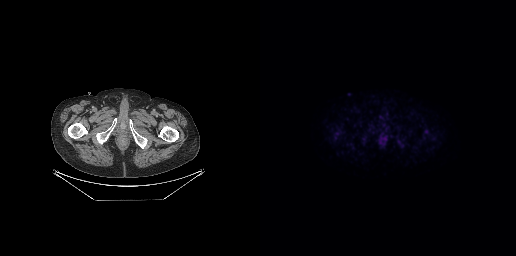
Coordinates are pixels of the whole 516×256 image, on the PET (right) panel. Small PSMA-avid focus (2 to 4 PET voxels across) near (center x, center y): (426, 131).